De-identified by setting a box covering the face to black before release.
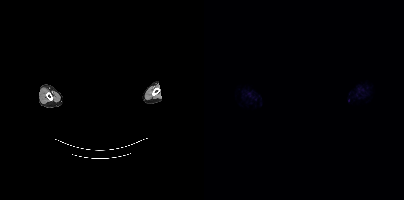
Negative for PSMA-avid disease on this slice.